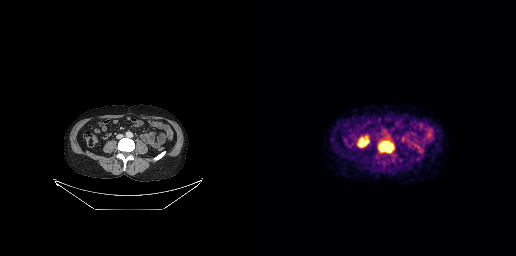
Paired axial CT (left) and PSMA PET (right), 18F tracer. Acquired on GE Discovery 690. Slice position z = -571 mm. PET matrix 256×256, 2.7 mm in-plane voxel size. Coordinates are pixels of the whole 516×256 image, on the PET (right) panel. PSMA-avid tumor lesion bounding box (x1, y1, x2, y2): x1=378 y1=141 x2=393 y2=152.